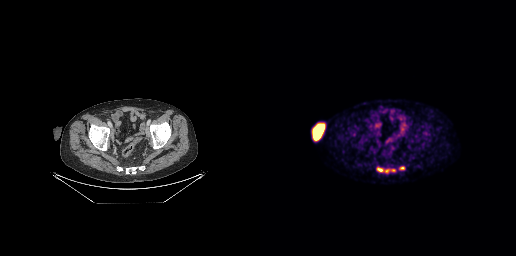
Technique: Two-panel axial: CT | PSMA PET, [18F]PSMA-1007 tracer. acquired on GE Discovery 690. slice position z = -786 mm. PET matrix 256×256, 2.7 mm in-plane voxel size.
Findings: Coordinates are pixels of the whole 516×256 image, on the PET (right) panel. PSMA-avid tumor lesion bounding boxes (x0,y0,x1,y1): [377,167,383,171] [385,169,389,172] [400,167,404,169] [391,169,395,171].